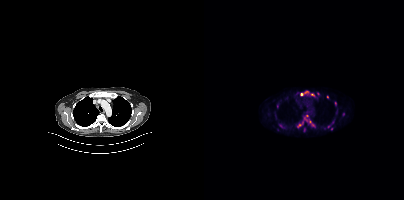
modality: PSMA PET/CT | tracer: [18F]PSMA-1007 | view: axial
Coordinates are pixels of the whole 404×200 image, on the PET (right) panel. (showing 12 of 20 foci) PSMA-avid tumor lesion bounding box (x0, y0)-(x1, y1): (297, 124)-(301, 127). Small PSMA-avid foci (2 to 4 PET voxels across) near (center x, center y): (343, 114) / (306, 92) / (302, 94) / (335, 103) / (305, 119) / (327, 97) / (307, 115) / (310, 121) / (312, 124) / (311, 94) / (280, 125).